Technique: Two-panel axial: CT | PSMA PET, 18F-PSMA tracer.
Note: Face de-identified by blanking a block of the head.
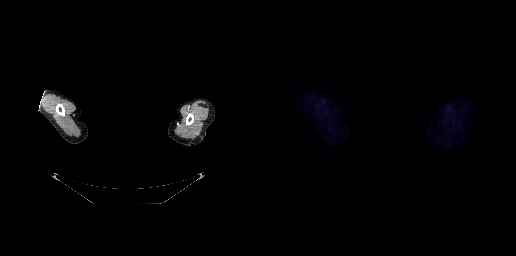
Findings: This slice has no annotated PSMA-avid lesion.